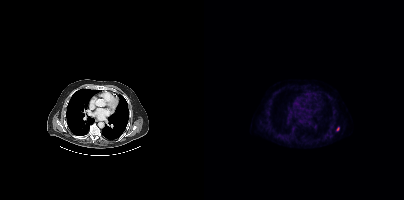
Two-panel axial: CT | PSMA PET, [18F]PSMA-1007 tracer. Acquired on Siemens Biograph mCT Flow 20. Coordinates are pixels of the whole 404×200 image, on the PET (right) panel. Small PSMA-avid focus (2 to 4 PET voxels across) near (center x, center y): (337, 129).